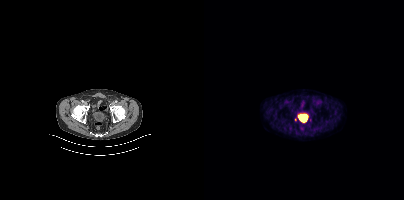
No PSMA-avid tumor lesions on this slice.